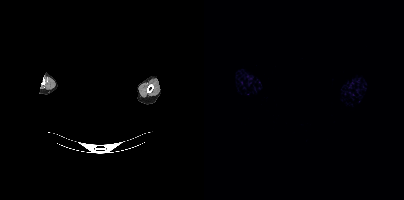
Findings: This slice has no annotated PSMA-avid lesion.
Technique: Left: CT. Right: PSMA PET, same axial level, [68Ga]Ga-PSMA-11 tracer. acquired on Siemens Biograph mCT Flow 20.
Note: An anonymization step blacked out a rectangle over the head in this scan.